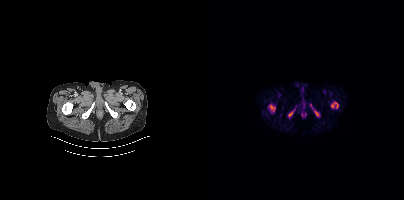
- Paired axial CT (left) and PSMA PET (right), [18F]PSMA-1007 tracer
- slice 20 of 395
Findings: Coordinates are pixels of the whole 404×200 image, on the PET (right) panel. PSMA-avid tumor lesion bounding boxes (x0,y0,x1,y1): [268,104,275,112]; [288,105,297,117]; [331,102,338,107]; [314,111,318,115]. Small PSMA-avid focus (2 to 4 PET voxels across) near (center x, center y): (310, 105).